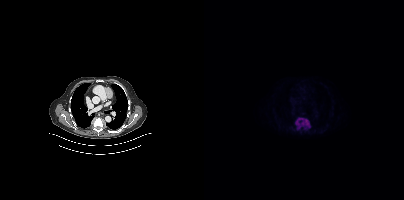
Coordinates are pixels of the whole 404×200 image, on the PET (right) panel. PSMA-avid tumor lesion bounding box (x1, y1, x2, y2): x1=295 y1=119 x2=309 y2=130.